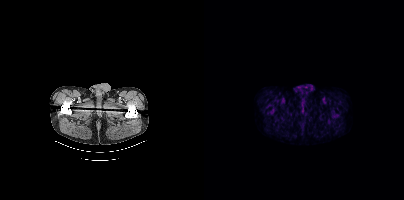
modality: PSMA PET/CT | tracer: 18F | view: axial | PET matrix: 200×200
No PSMA-avid tumor lesions on this slice.